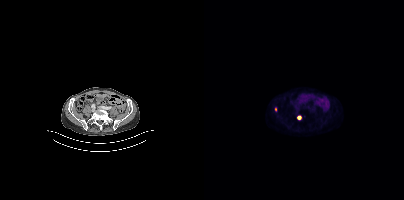
{"modality":"PSMA PET/CT","view":"axial","tracer":"18F-PSMA","image_size":[404,200],"boxes_on":"pet_panel","coord_format":"x0,y0,x1,y1","lesion_bboxes":[[297,116,301,119]],"small_foci_centers":[[275,109]]}